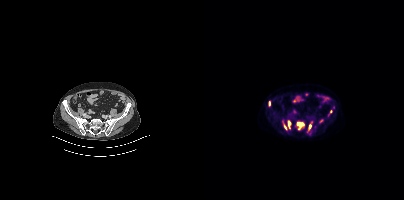
Coordinates are pixels of the whole 404×200 image, on the PET (right) panel. PSMA-avid tumor lesion bounding boxes (x0, y0)-(x1, y1): (297, 122)-(304, 129) | (287, 120)-(291, 128) | (308, 124)-(311, 130) | (269, 101)-(270, 105) | (319, 119)-(323, 122) | (284, 125)-(286, 129). Small PSMA-avid focus (2 to 4 PET voxels across) near (center x, center y): (331, 111). Paired axial CT (left) and PSMA PET (right), 18F-PSMA tracer. PET matrix 200×200, 4.1 mm in-plane voxel size.